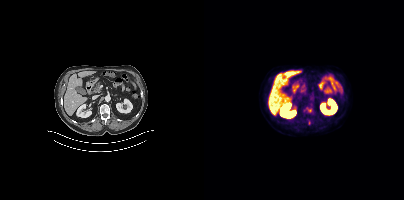
Coordinates are pixels of the whole 404×200 image, on the PET (right) panel. (showing 1 of 2 foci) Small PSMA-avid focus (2 to 4 PET voxels across) near (center x, center y): (309, 110).